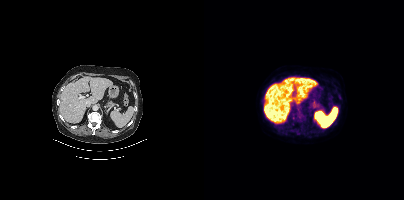
Technique: Paired axial CT (left) and PSMA PET (right), [18F]PSMA-1007 tracer. slice position z = -520 mm.
Findings: No PSMA-avid tumor lesions on this slice.